modality: PSMA PET/CT | tracer: [68Ga]Ga-PSMA-11 | view: axial | PET matrix: 168×168
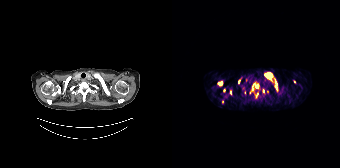
Coordinates are pixels of the whole 340×168 image, on the PET (right) panel. (showing 9 of 11 foci) PSMA-avid tumor lesion bounding boxes (x0, y0)-(x1, y1): (265, 73)-(272, 78) / (274, 81)-(277, 89) / (218, 82)-(222, 85) / (252, 85)-(253, 90) / (230, 90)-(231, 94). Small PSMA-avid foci (2 to 4 PET voxels across) near (center x, center y): (257, 85) / (238, 81) / (294, 81) / (263, 91).